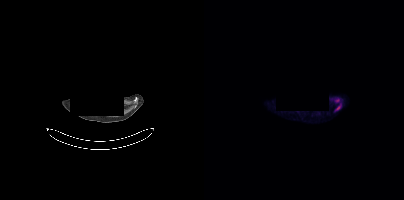
Findings: Coordinates are pixels of the whole 404×200 image, on the PET (right) panel. Small PSMA-avid focus (2 to 4 PET voxels across) near (center x, center y): (338, 108).
Technique: Two-panel axial: CT | PSMA PET, 18F tracer. slice position z = 300 mm. PET matrix 200×200, 4.1 mm in-plane voxel size.
Note: An anonymization step blacked out a rectangle over the head in this scan.